Left: CT. Right: PSMA PET, same axial level, 68Ga tracer. Slice 240 of 429.
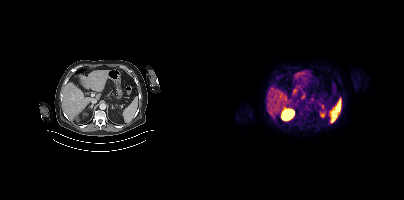
No tumor lesions annotated on this slice.